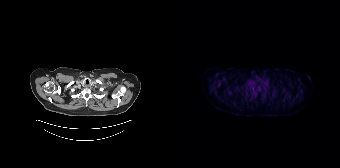
Paired axial CT (left) and PSMA PET (right), 18F tracer. Slice position z = -1026 mm. PET matrix 168×168, 4.1 mm in-plane voxel size. Only PSMA-avid lesion pieces thinner than 2 PET voxels on this slice (not listed).